Left: CT. Right: PSMA PET, same axial level, 18F tracer. Slice position z = -1494 mm. PET matrix 200×200, 4.1 mm in-plane voxel size.
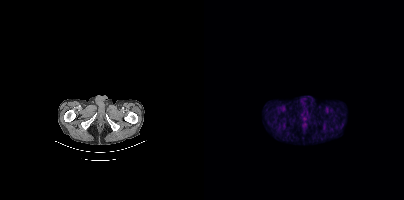
No tumor lesions annotated on this slice.